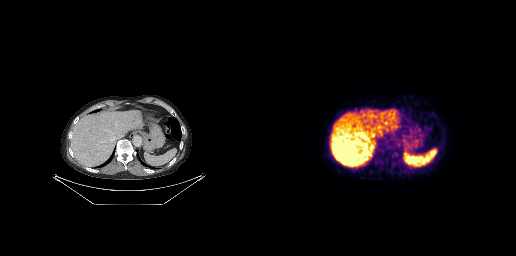
{"modality":"PSMA PET/CT","view":"axial","tracer":"18F","image_size":[516,256],"boxes_on":"pet_panel","coord_format":"x0,y0,x1,y1","psma_avid_lesions":false}